- Paired axial CT (left) and PSMA PET (right), 18F-PSMA tracer
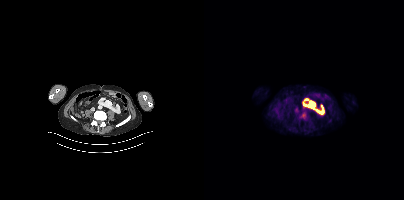
Findings: Only PSMA-avid lesion pieces thinner than 2 PET voxels on this slice (not listed).